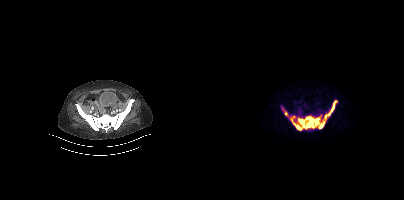
Coordinates are pixels of the whole 404×200 image, on the PET (right) panel. PSMA-avid tumor lesion bounding boxes (x0,y0,x1,y1): [293,115,324,130], [326,100,337,116], [284,111,291,118]. Small PSMA-avid foci (2 to 4 PET voxels across) near (center x, center y): (282, 107), (324, 122), (319, 125).